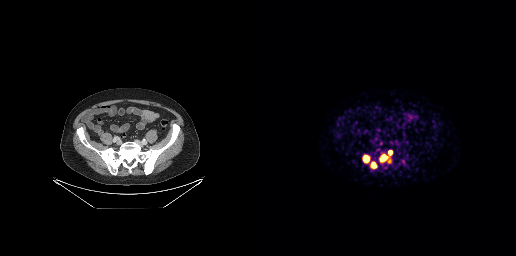
Technique: Paired axial CT (left) and PSMA PET (right), 68Ga tracer. slice position z = -794 mm. PET matrix 256×256, 2.7 mm in-plane voxel size.
Findings: Coordinates are pixels of the whole 516×256 image, on the PET (right) panel. (showing 4 of 5 foci) PSMA-avid tumor lesion bounding boxes (x1, y1, x2, y2): x1=380 y1=154 x2=388 y2=161 / x1=363 y1=156 x2=369 y2=162 / x1=371 y1=162 x2=376 y2=168 / x1=388 y1=150 x2=392 y2=155.